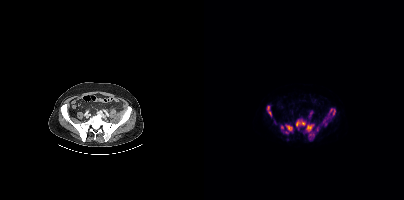
Coordinates are pixels of the whole 404×200 image, on the PET (right) panel. (showing 10 of 11 foci) PSMA-avid tumor lesion bounding boxes (x1, y1, x2, y2): x1=296 y1=119 x2=305 y2=126 / x1=327 y1=108 x2=335 y2=117 / x1=306 y1=124 x2=313 y2=131 / x1=286 y1=125 x2=292 y2=130 / x1=267 y1=106 x2=271 y2=115 / x1=309 y1=135 x2=314 y2=140 / x1=322 y1=120 x2=327 y2=125 / x1=280 y1=125 x2=283 y2=129 / x1=317 y1=127 x2=319 y2=131. Small PSMA-avid focus (2 to 4 PET voxels across) near (center x, center y): (286, 132).
modality: PSMA PET/CT | tracer: 18F | view: axial | PET matrix: 200×200